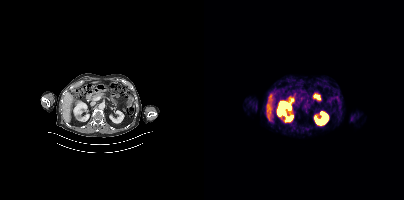
{"modality":"PSMA PET/CT","view":"axial","tracer":"[18F]PSMA-1007","image_size":[404,200],"boxes_on":"pet_panel","coord_format":"x0,y0,x1,y1","psma_avid_lesions":false}